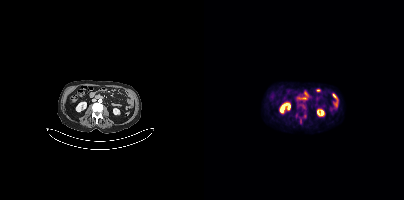
Only PSMA-avid lesion pieces thinner than 2 PET voxels on this slice (not listed).